modality: PSMA PET/CT | tracer: 18F-PSMA | view: axial | PET matrix: 256×256
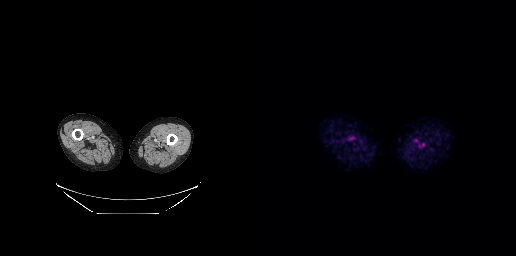
This slice has no annotated PSMA-avid lesion.